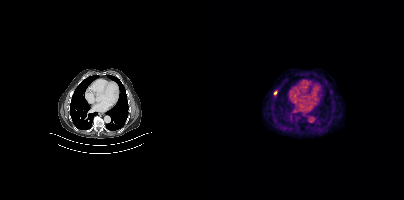
Coordinates are pixels of the whole 404×200 image, on the PET (right) panel. PSMA-avid tumor lesion bounding box (x1, y1, x2, y2): x1=274 y1=90 x2=277 y2=95.